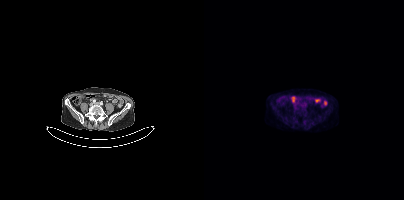
Findings: No PSMA-avid tumor lesions on this slice.
- Left: CT. Right: PSMA PET, same axial level, [18F]PSMA-1007 tracer
- PET matrix 200×200, 4.1 mm in-plane voxel size